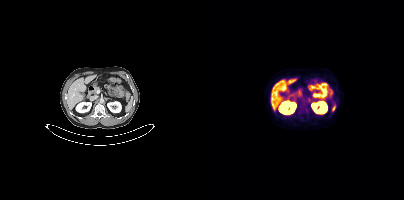
No PSMA-avid tumor lesions on this slice. Left: CT. Right: PSMA PET, same axial level, 18F-PSMA tracer. Slice 193 of 393. PET matrix 200×200, 4.1 mm in-plane voxel size.